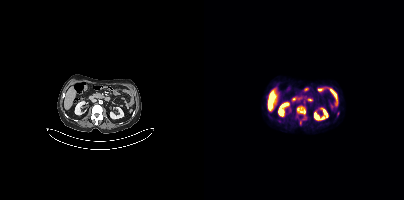
Coordinates are pixels of the whole 404×200 image, on the PET (right) panel. (showing 1 of 2 foci) PSMA-avid tumor lesion bounding box (x0,y0,x1,y1): [296,105,306,119].